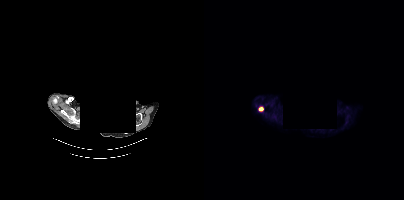
Coordinates are pixels of the whole 404×200 image, on the PET (right) panel. PSMA-avid tumor lesion bounding boxes:
| # | x0 | y0 | x1 | y1 |
|---|---|---|---|---|
| 1 | 259 | 107 | 263 | 111 |
Two-panel axial: CT | PSMA PET, 18F-PSMA tracer. Slice 355 of 411. PET matrix 200×200, 4.1 mm in-plane voxel size. De-identified by setting a box covering the face to black before release.